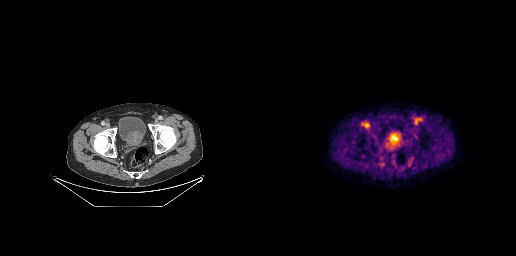
modality: PSMA PET/CT | tracer: 18F-PSMA | view: axial | PET matrix: 256×256
Coordinates are pixels of the whole 516×256 image, on the PET (right) panel. PSMA-avid tumor lesion bounding box (x0,y0,x1,y1): [380,163,384,165].